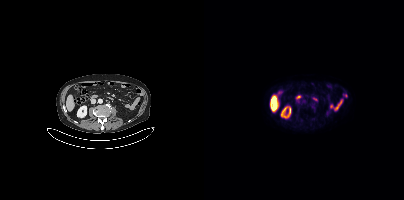
Findings: Negative for PSMA-avid disease on this slice.
- Left: CT. Right: PSMA PET, same axial level, [18F]PSMA-1007 tracer